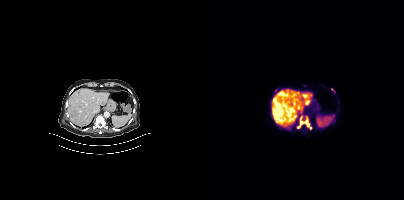
Coordinates are pixels of the whole 404×200 image, on the PET (right) panel. (showing 1 of 2 foci) PSMA-avid tumor lesion bounding box (x1, y1, x2, y2): x1=298 y1=115 x2=311 y2=129. Paired axial CT (left) and PSMA PET (right), [18F]PSMA-1007 tracer. Slice position z = -542 mm.